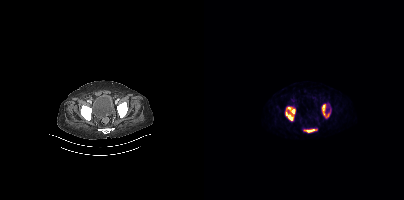
This slice has no annotated PSMA-avid lesion.